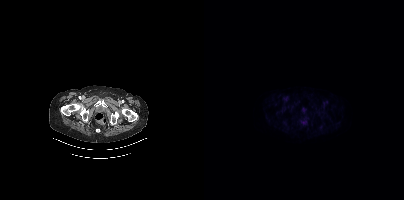
Two-panel axial: CT | PSMA PET, 18F-PSMA tracer. Negative for PSMA-avid disease on this slice.